Left: CT. Right: PSMA PET, same axial level, 68Ga tracer. PET matrix 200×200, 4.1 mm in-plane voxel size.
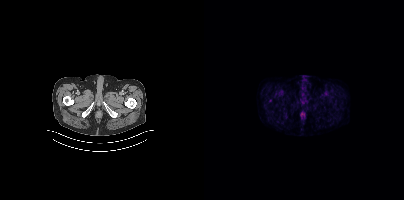
Coordinates are pixels of the whole 404×200 image, on the PET (right) panel. Small PSMA-avid focus (2 to 4 PET voxels across) near (center x, center y): (270, 100).